- Paired axial CT (left) and PSMA PET (right), 18F tracer
- slice position z = 1282 mm
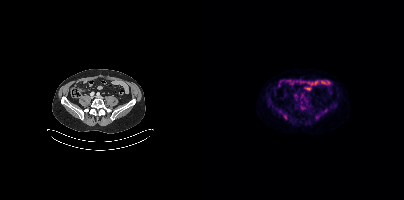
Findings: No tumor lesions annotated on this slice.